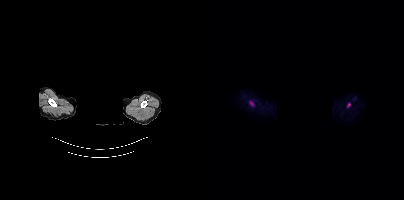
Left: CT. Right: PSMA PET, same axial level, 18F tracer. Acquired on Siemens Biograph mCT Flow 20. Slice 352 of 395. Facial anatomy redacted by setting a rectangular region of the head to black.
Coordinates are pixels of the whole 404×200 image, on the PET (right) panel. PSMA-avid tumor lesion bounding boxes:
| # | x0 | y0 | x1 | y1 |
|---|---|---|---|---|
| 1 | 249 | 101 | 253 | 105 |
| 2 | 347 | 103 | 350 | 107 |